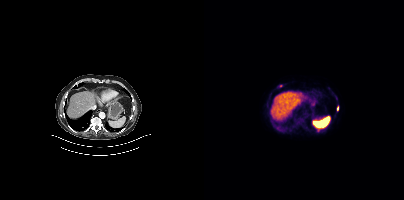
Two-panel axial: CT | PSMA PET, 18F-PSMA tracer. Acquired on Siemens Biograph mCT Flow 20. PET matrix 200×200, 4.1 mm in-plane voxel size.
Coordinates are pixels of the whole 404×200 image, on the PET (right) panel. PSMA-avid tumor lesion bounding boxes:
| # | x0 | y0 | x1 | y1 |
|---|---|---|---|---|
| 1 | 337 | 106 | 338 | 110 |
Small PSMA-avid foci (2 to 4 PET voxels across) near (center x, center y): (280, 86); (317, 130).